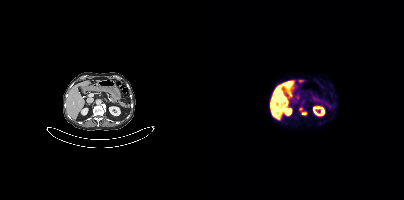
Technique: Left: CT. Right: PSMA PET, same axial level, 18F tracer. PET matrix 200×200, 4.1 mm in-plane voxel size.
Findings: Coordinates are pixels of the whole 404×200 image, on the PET (right) panel. PSMA-avid tumor lesion bounding box (x0,y0,x1,y1): [302,112,306,114]. Small PSMA-avid focus (2 to 4 PET voxels across) near (center x, center y): (300, 108).